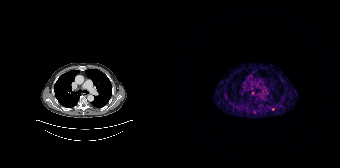
Paired axial CT (left) and PSMA PET (right), 68Ga tracer. Acquired on Siemens Biograph 64-4R TruePoint. Slice 147 of 195. PET matrix 168×168, 4.1 mm in-plane voxel size. Coordinates are pixels of the whole 340×168 image, on the PET (right) panel. Small PSMA-avid foci (2 to 4 PET voxels across) near (center x, center y): (252, 92); (254, 111).